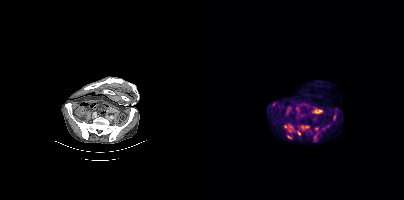
modality: PSMA PET/CT | tracer: 18F-PSMA | view: axial
Coordinates are pixels of the whole 404×200 image, on the PET (right) panel. (showing 10 of 11 foci) PSMA-avid tumor lesion bounding boxes (x1, y1, x2, y2): x1=301 y1=125 x2=309 y2=129 | x1=289 y1=125 x2=294 y2=132 | x1=324 y1=125 x2=329 y2=130 | x1=297 y1=129 x2=300 y2=135 | x1=272 y1=102 x2=275 y2=106 | x1=333 y1=115 x2=335 y2=120 | x1=314 y1=134 x2=317 y2=139 | x1=288 y1=136 x2=292 y2=138. Small PSMA-avid foci (2 to 4 PET voxels across) near (center x, center y): (316, 128) | (285, 126).